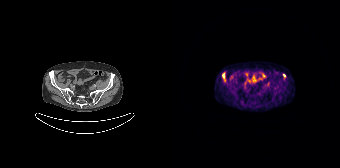
Findings: Coordinates are pixels of the whole 340×168 image, on the PET (right) panel. PSMA-avid tumor lesion bounding box (x0, y0)-(x1, y1): (222, 73)-(224, 78). Small PSMA-avid focus (2 to 4 PET voxels across) near (center x, center y): (284, 75).
Technique: Paired axial CT (left) and PSMA PET (right), 68Ga tracer.